- Two-panel axial: CT | PSMA PET, 18F-PSMA tracer
- slice position z = -1903 mm
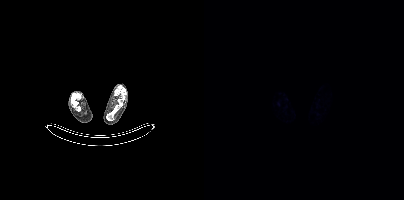
Findings: No PSMA-avid tumor lesions on this slice.